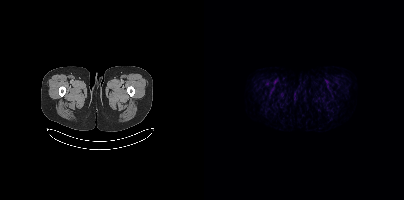
Findings: Coordinates are pixels of the whole 404×200 image, on the PET (right) panel. PSMA-avid tumor lesion bounding box (x0,y0,x1,y1): [329,91,332,96].
Technique: Paired axial CT (left) and PSMA PET (right), 18F-PSMA tracer. slice 28 of 435.